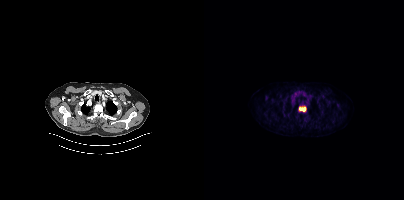
Paired axial CT (left) and PSMA PET (right), 18F-PSMA tracer. Acquired on Siemens Biograph mCT Flow 20. Slice position z = -448 mm. Coordinates are pixels of the whole 404×200 image, on the PET (right) panel. PSMA-avid tumor lesion bounding box (x1, y1, x2, y2): x1=299 y1=106 x2=306 y2=111.